modality: PSMA PET/CT | tracer: 18F | view: axial | PET matrix: 200×200
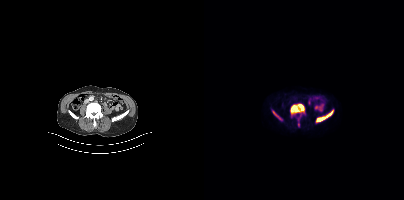
Coordinates are pixels of the whole 404×200 image, on the PET (right) panel. PSMA-avid tumor lesion bounding boxes (x0, y0)-(x1, y1): (290, 103)-(304, 114) / (316, 111)-(332, 122) / (273, 111)-(278, 116). Small PSMA-avid focus (2 to 4 PET voxels across) near (center x, center y): (298, 124).